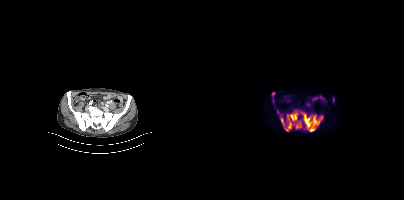
Left: CT. Right: PSMA PET, same axial level, 18F tracer. PET matrix 200×200, 4.1 mm in-plane voxel size. Coordinates are pixels of the whole 404×200 image, on the PET (right) panel. (showing 6 of 7 foci) PSMA-avid tumor lesion bounding boxes (x0,y0,x1,y1): [300,112,323,131]; [284,111,301,131]; [280,117,284,125]; [272,92,274,96]; [277,110,280,114]. Small PSMA-avid focus (2 to 4 PET voxels across) near (center x, center y): (333, 99).